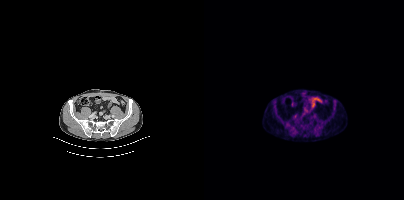
modality: PSMA PET/CT | tracer: 18F | view: axial
No PSMA-avid tumor lesions on this slice.